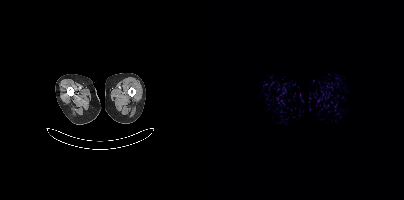
{"image_size":[404,200],"boxes_on":"pet_panel","coord_format":"x0,y0,x1,y1","psma_avid_lesions":false,"modality":"PSMA PET/CT","view":"axial","tracer":"[18F]PSMA-1007"}